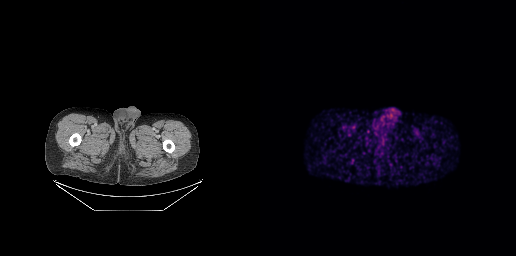
{"modality":"PSMA PET/CT","view":"axial","tracer":"[68Ga]Ga-PSMA-11","image_size":[516,256],"boxes_on":"pet_panel","coord_format":"x0,y0,x1,y1","psma_avid_lesions":false}